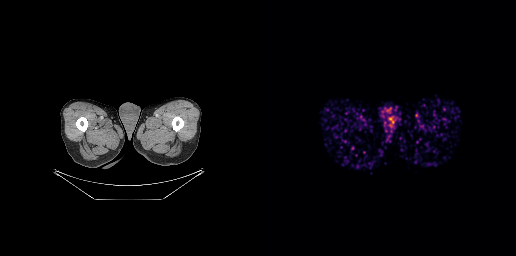
Technique: Left: CT. Right: PSMA PET, same axial level, 68Ga tracer. slice 5 of 263.
Findings: This slice has no annotated PSMA-avid lesion.